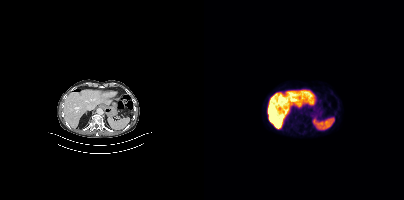
Technique: Left: CT. Right: PSMA PET, same axial level, 18F-PSMA tracer. slice 233 of 421.
Findings: This slice has no annotated PSMA-avid lesion.